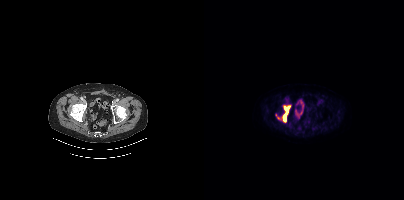
{"image_size":[404,200],"boxes_on":"pet_panel","coord_format":"x0,y0,x1,y1","lesion_bboxes":[[283,106,290,121]],"modality":"PSMA PET/CT","view":"axial","tracer":"[18F]PSMA-1007"}